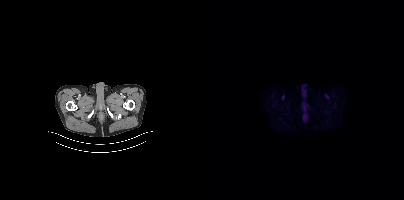
Paired axial CT (left) and PSMA PET (right), [18F]PSMA-1007 tracer. Slice position z = -1480 mm. PET matrix 200×200, 4.1 mm in-plane voxel size. Negative for PSMA-avid disease on this slice.